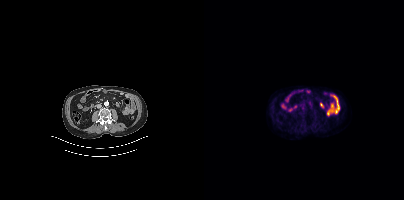
Paired axial CT (left) and PSMA PET (right), 18F-PSMA tracer. Acquired on Siemens Biograph mCT Flow 20. No PSMA-avid tumor lesions on this slice.